Technique: Paired axial CT (left) and PSMA PET (right), 18F tracer. acquired on Siemens Biograph mCT Flow 20. PET matrix 200×200, 4.1 mm in-plane voxel size.
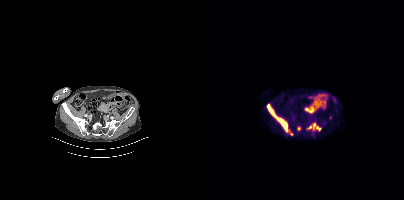
Findings: Coordinates are pixels of the whole 404×200 image, on the PET (right) panel. PSMA-avid tumor lesion bounding boxes (x0,y0,x1,y1): [267,104,289,132]; [307,123,321,131]. Small PSMA-avid foci (2 to 4 PET voxels across) near (center x, center y): (299, 128); (291, 134); (330, 117).